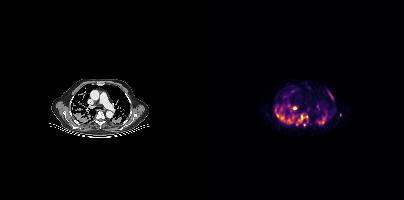
Findings: Coordinates are pixels of the whole 404×200 image, on the PET (right) panel. PSMA-avid tumor lesion bounding boxes (x0, y0)-(x1, y1): (275, 107)-(284, 120) / (296, 114)-(307, 125) / (287, 104)-(296, 110) / (319, 118)-(324, 123) / (291, 114)-(294, 120) / (329, 92)-(333, 99). Small PSMA-avid foci (2 to 4 PET voxels across) near (center x, center y): (281, 108) / (289, 120) / (317, 106) / (340, 115) / (304, 124).
Technique: Two-panel axial: CT | PSMA PET, 18F tracer.